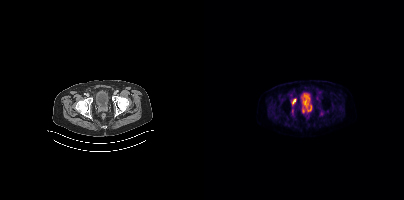
Coordinates are pixels of the whole 404×200 image, on the PET (right) panel. PSMA-avid tumor lesion bounding boxes (x0, y0)-(x1, y1): (302, 107)-(306, 113) | (292, 98)-(296, 105) | (308, 105)-(311, 110). Small PSMA-avid focus (2 to 4 PET voxels across) near (center x, center y): (306, 105). Left: CT. Right: PSMA PET, same axial level, 18F-PSMA tracer. Acquired on Siemens Biograph mCT Flow 20.